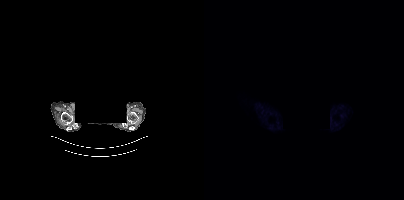
{"modality":"PSMA PET/CT","view":"axial","tracer":"18F-PSMA","image_size":[404,200],"boxes_on":"pet_panel","coord_format":"x0,y0,x1,y1","psma_avid_lesions":false,"deidentification":"privacy mask over head"}